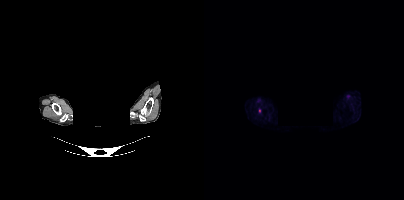
Coordinates are pixels of the whole 404×200 image, on the PET (right) panel. Small PSMA-avid focus (2 to 4 PET voxels across) near (center x, center y): (259, 110).
deidentification: facial region redacted | modality: PSMA PET/CT | tracer: [18F]PSMA-1007 | view: axial | PET matrix: 200×200